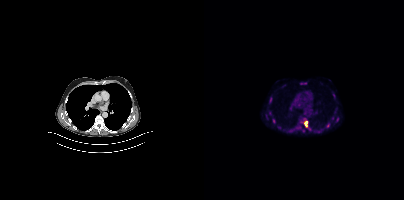
Coordinates are pixels of the whole 404×200 image, on the PET (right) panel. (showing 6 of 7 foci) PSMA-avid tumor lesion bounding boxes (x0, y0)-(x1, y1): (304, 121)-(307, 127) / (300, 82)-(306, 84) / (273, 119)-(275, 123) / (270, 97)-(271, 102) / (336, 117)-(338, 121). Small PSMA-avid focus (2 to 4 PET voxels across) near (center x, center y): (332, 118).